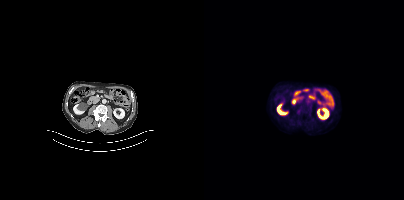
Technique: Left: CT. Right: PSMA PET, same axial level, 18F-PSMA tracer. acquired on Siemens Biograph mCT Flow 20. slice position z = -720 mm. PET matrix 200×200, 4.1 mm in-plane voxel size.
Findings: Coordinates are pixels of the whole 404×200 image, on the PET (right) panel. Small PSMA-avid focus (2 to 4 PET voxels across) near (center x, center y): (297, 111).